Paired axial CT (left) and PSMA PET (right), [18F]PSMA-1007 tracer. Acquired on Siemens Biograph mCT Flow 20. Slice position z = -486 mm.
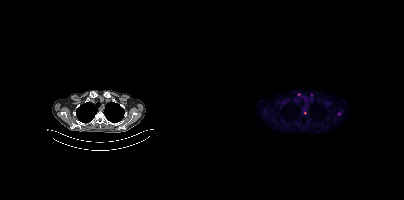
Coordinates are pixels of the whole 404×200 image, on the PET (right) panel. Small PSMA-avid foci (2 to 4 PET voxels across) near (center x, center y): (305, 113); (339, 114); (298, 94); (311, 94).